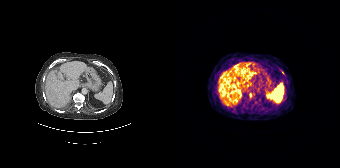
Coordinates are pixels of the whole 340×168 image, on the PET (right) panel. Small PSMA-avid foci (2 to 4 PET voxels across) near (center x, center y): (250, 94), (282, 72).